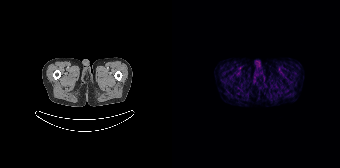
Paired axial CT (left) and PSMA PET (right), [68Ga]Ga-PSMA-11 tracer. Slice 33 of 195. PET matrix 168×168, 4.1 mm in-plane voxel size. This slice has no annotated PSMA-avid lesion.